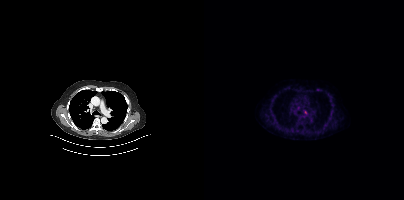
- Left: CT. Right: PSMA PET, same axial level, 18F tracer
- slice 258 of 354
- PET matrix 200×200, 4.1 mm in-plane voxel size
Findings: Only PSMA-avid lesion pieces thinner than 2 PET voxels on this slice (not listed).